Two-panel axial: CT | PSMA PET, [18F]PSMA-1007 tracer. Slice position z = -138 mm. PET matrix 200×200, 4.1 mm in-plane voxel size.
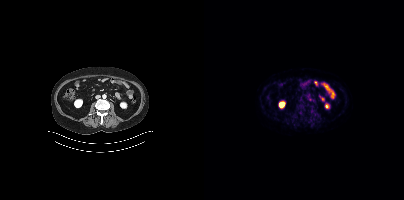
Only PSMA-avid lesion pieces thinner than 2 PET voxels on this slice (not listed).